Two-panel axial: CT | PSMA PET, 18F tracer. Slice position z = -1436 mm. PET matrix 200×200, 4.1 mm in-plane voxel size.
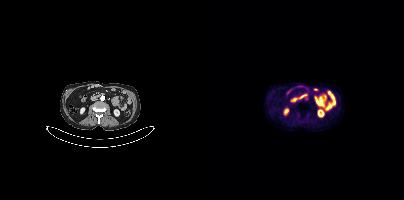
No tumor lesions annotated on this slice.